- Paired axial CT (left) and PSMA PET (right), 18F tracer
- acquired on Siemens Biograph mCT Flow 20
- PET matrix 200×200, 4.1 mm in-plane voxel size
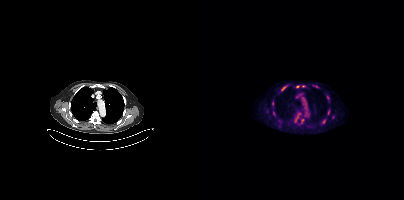
Findings: Coordinates are pixels of the whole 404×200 image, on the PET (right) panel. (showing 9 of 11 foci) PSMA-avid tumor lesion bounding boxes (x0,y0,x1,y1): [281,85,287,90]; [328,110,329,114]. Small PSMA-avid foci (2 to 4 PET voxels across) near (center x, center y): (303, 86); (324, 121); (272, 103); (316, 86); (297, 86); (273, 112); (302, 119).